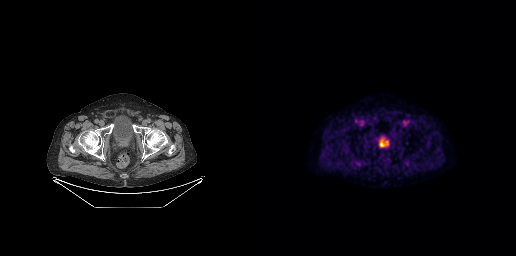
Coordinates are pixels of the whole 516×256 image, on the PET (right) panel. PSMA-avid tumor lesion bounding box (x1, y1, x2, y2): x1=380 y1=142 x2=384 y2=146. Small PSMA-avid focus (2 to 4 PET voxels across) near (center x, center y): (386, 141).